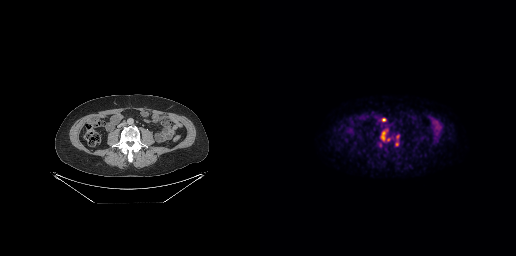
Coordinates are pixels of the whole 516×256 image, on the PET (right) panel. PSMA-avid tumor lesion bounding boxes (x0,y0,x1,y1): [381,129,387,141]; [382,118,386,121]. Small PSMA-avid foci (2 to 4 PET voxels across) near (center x, center y): (397, 136); (396, 143); (388, 139).